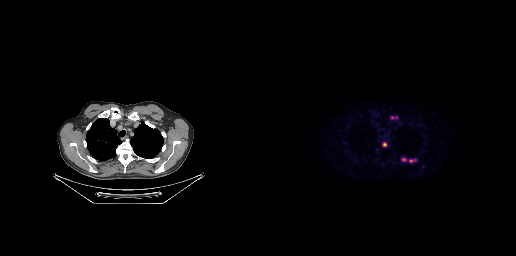
{"modality":"PSMA PET/CT","view":"axial","tracer":"[18F]PSMA-1007","image_size":[516,256],"boxes_on":"pet_panel","coord_format":"x0,y0,x1,y1","lesion_bboxes":[[382,142,386,146],[409,159,415,162],[402,158,406,161]],"small_foci_centers":[[392,117],[396,117]]}